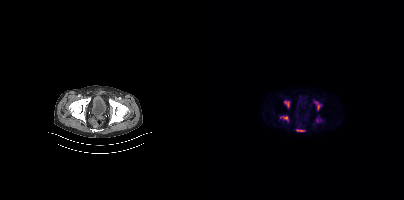
modality: PSMA PET/CT | tracer: [18F]PSMA-1007 | view: axial
Coordinates are pixels of the whole 404×200 image, on the PET (right) panel. (showing 5 of 6 foci) PSMA-avid tumor lesion bounding boxes (x0,y0,x1,y1): [284,101,289,107] [316,102,320,109] [283,116,288,120] [316,119,320,122] [297,130,303,131].